Technique: Two-panel axial: CT | PSMA PET, [18F]PSMA-1007 tracer.
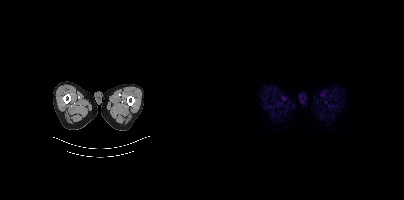
Findings: This slice has no annotated PSMA-avid lesion.